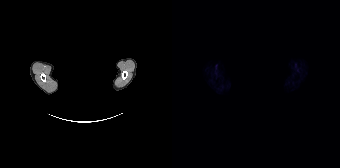
Any black rectangle over the head is a privacy mask, not anatomy.
Negative for PSMA-avid disease on this slice.